Technique: Two-panel axial: CT | PSMA PET, [18F]PSMA-1007 tracer. acquired on GE Discovery 690. slice position z = -285 mm.
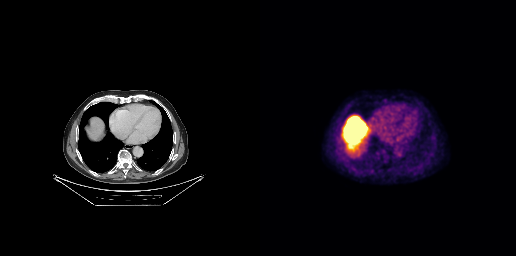
Findings: Coordinates are pixels of the whole 516×256 image, on the PET (right) panel. Small PSMA-avid focus (2 to 4 PET voxels across) near (center x, center y): (371, 170).